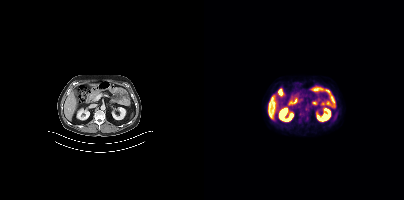
{"image_size":[404,200],"boxes_on":"pet_panel","coord_format":"x0,y0,x1,y1","psma_avid_lesions":false,"modality":"PSMA PET/CT","view":"axial","tracer":"[18F]PSMA-1007"}